- Paired axial CT (left) and PSMA PET (right), 68Ga tracer
- PET matrix 256×256, 2.7 mm in-plane voxel size
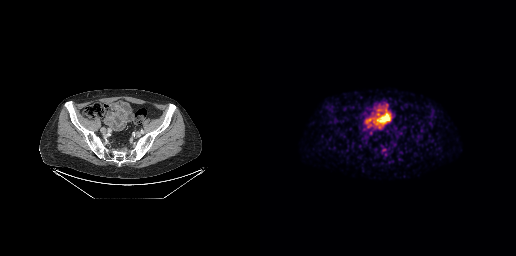
Findings: Negative for PSMA-avid disease on this slice.